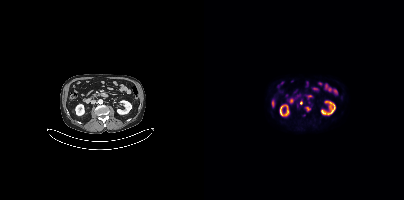
- Left: CT. Right: PSMA PET, same axial level, [18F]PSMA-1007 tracer
- slice 177 of 403
- PET matrix 200×200, 4.1 mm in-plane voxel size
Findings: Coordinates are pixels of the whole 404×200 image, on the PET (right) panel. (showing 2 of 3 foci) Small PSMA-avid foci (2 to 4 PET voxels across) near (center x, center y): (307, 108); (301, 102).